- head region blanked for anonymization (face removed)
- Two-panel axial: CT | PSMA PET, 18F-PSMA tracer
- slice position z = -236 mm
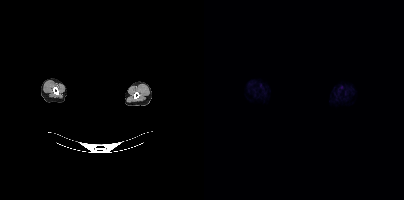
Findings: No PSMA-avid tumor lesions on this slice.